Left: CT. Right: PSMA PET, same axial level, 18F tracer. Acquired on Siemens Biograph mCT Flow 20. Slice position z = -1358 mm. PET matrix 200×200, 4.1 mm in-plane voxel size.
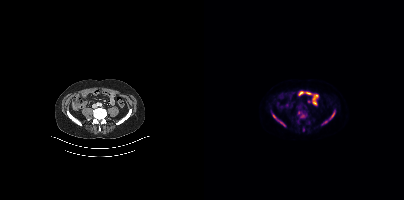
Coordinates are pixels of the whole 404×200 image, on the PET (right) panel. PSMA-avid tumor lesion bounding boxes:
| # | x0 | y0 | x1 | y1 |
|---|---|---|---|---|
| 1 | 273 | 114 | 285 | 126 |
| 2 | 298 | 111 | 306 | 117 |
| 3 | 325 | 112 | 334 | 122 |
Small PSMA-avid focus (2 to 4 PET voxels across) near (center x, center y): (303, 129).